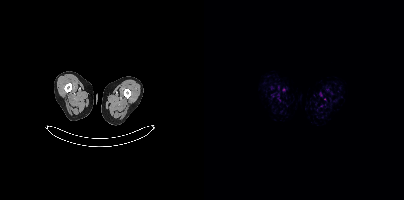
{"modality":"PSMA PET/CT","view":"axial","tracer":"[18F]PSMA-1007","image_size":[404,200],"boxes_on":"pet_panel","coord_format":"x0,y0,x1,y1","psma_avid_lesions":false}